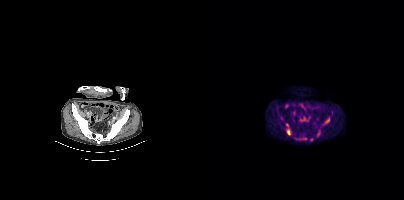
{"image_size":[404,200],"boxes_on":"pet_panel","coord_format":"x0,y0,x1,y1","lesion_bboxes":[[293,135,307,140],[324,117,329,124],[287,129,291,134],[317,131,320,136]],"small_foci_centers":[[287,125],[311,139]],"modality":"PSMA PET/CT","view":"axial","tracer":"18F"}